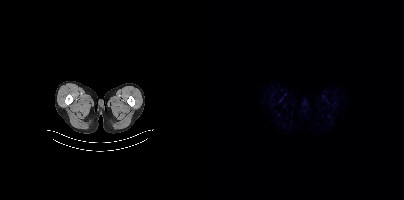
{"image_size":[404,200],"boxes_on":"pet_panel","coord_format":"x0,y0,x1,y1","psma_avid_lesions":false,"modality":"PSMA PET/CT","view":"axial","tracer":"18F-PSMA"}